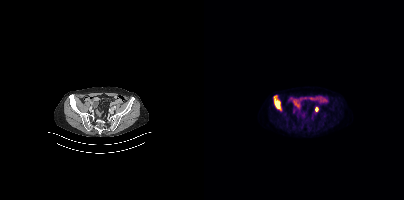
Coordinates are pixels of the whole 404×200 image, on the PET (right) panel. PSMA-avid tumor lesion bounding box (x0, y0)-(x1, y1): (273, 95)-(281, 110). Small PSMA-avid focus (2 to 4 PET voxels across) near (center x, center y): (317, 109).